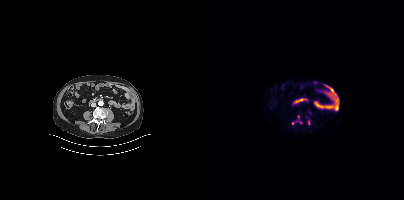
Two-panel axial: CT | PSMA PET, [18F]PSMA-1007 tracer. Slice position z = -740 mm. Coordinates are pixels of the whole 404×200 image, on the PET (right) panel. (showing 3 of 5 foci) Small PSMA-avid foci (2 to 4 PET voxels across) near (center x, center y): (293, 123) / (300, 122) / (308, 122).